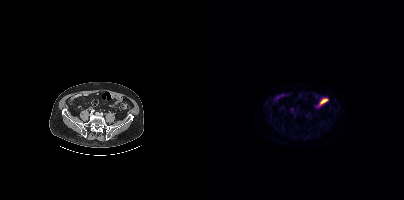
- Left: CT. Right: PSMA PET, same axial level, 18F tracer
- slice 155 of 435
- PET matrix 200×200, 4.1 mm in-plane voxel size
Findings: No tumor lesions annotated on this slice.